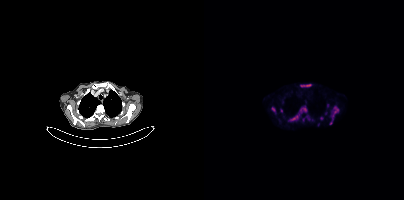
Technique: Paired axial CT (left) and PSMA PET (right), [18F]PSMA-1007 tracer. acquired on Siemens Biograph mCT Flow 20. PET matrix 200×200, 4.1 mm in-plane voxel size.
Findings: Coordinates are pixels of the whole 404×200 image, on the PET (right) panel. (showing 9 of 10 foci) PSMA-avid tumor lesion bounding boxes (x0, y0)-(x1, y1): (332, 106)-(338, 118) | (291, 114)-(299, 120) | (300, 108)-(306, 112) | (301, 84)-(310, 86) | (272, 107)-(275, 111). Small PSMA-avid foci (2 to 4 PET voxels across) near (center x, center y): (330, 123) | (281, 110) | (321, 118) | (288, 120).